modality: PSMA PET/CT | tracer: 18F | view: axial
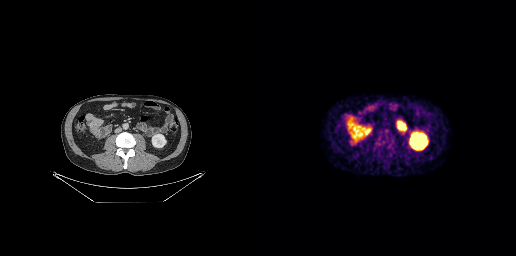
Coordinates are pixels of the whole 516×256 image, on the PET (right) panel. PSMA-avid tumor lesion bounding box (x1, y1, x2, y2): x1=389 y1=136 x2=394 y2=143. Small PSMA-avid focus (2 to 4 PET voxels across) near (center x, center y): (383, 140).